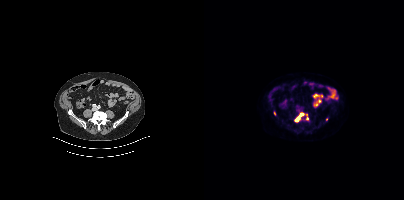
- Two-panel axial: CT | PSMA PET, 18F tracer
Findings: Coordinates are pixels of the whole 404×200 image, on the PET (right) panel. (showing 3 of 4 foci) PSMA-avid tumor lesion bounding box (x1, y1, x2, y2): x1=295 y1=113 x2=304 y2=121. Small PSMA-avid foci (2 to 4 PET voxels across) near (center x, center y): (307, 118) / (326, 119).